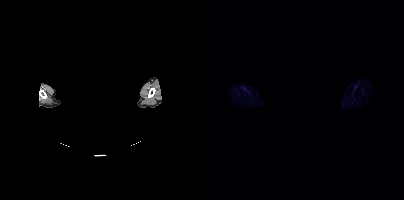
Technique: Paired axial CT (left) and PSMA PET (right), 18F tracer. slice position z = -147 mm.
Note: The head region is masked for de-identification.
Findings: No tumor lesions annotated on this slice.